Paired axial CT (left) and PSMA PET (right), [18F]PSMA-1007 tracer. Acquired on Siemens Biograph mCT Flow 20. Slice 253 of 423. PET matrix 200×200, 4.1 mm in-plane voxel size.
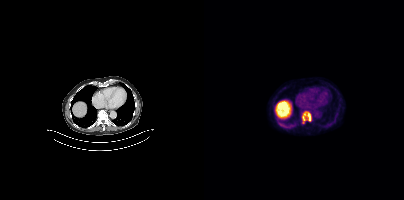
Coordinates are pixels of the whole 404×200 image, on the PET (right) panel. PSMA-avid tumor lesion bounding boxes:
| # | x0 | y0 | x1 | y1 |
|---|---|---|---|---|
| 1 | 302 | 111 | 311 | 123 |